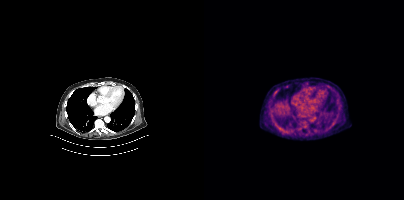
Findings: No tumor lesions annotated on this slice.
Technique: Left: CT. Right: PSMA PET, same axial level, 18F-PSMA tracer. PET matrix 200×200, 4.1 mm in-plane voxel size.